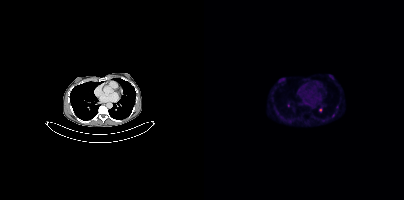
{"modality":"PSMA PET/CT","view":"axial","tracer":"18F","image_size":[404,200],"boxes_on":"pet_panel","coord_format":"x0,y0,x1,y1","lesion_bboxes":[],"small_foci_centers":[[337,106],[288,105],[320,110],[333,115],[290,121]]}